Paired axial CT (left) and PSMA PET (right), [18F]PSMA-1007 tracer. Slice position z = -155 mm.
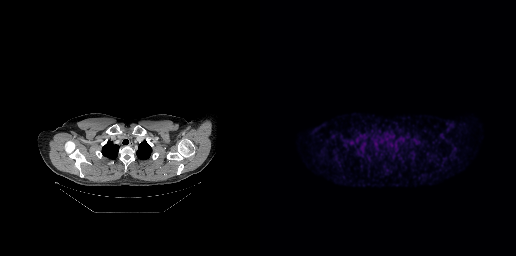
Negative for PSMA-avid disease on this slice.